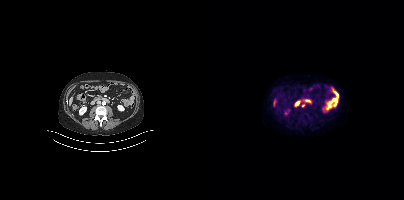
Findings: Coordinates are pixels of the whole 404×200 image, on the PET (right) panel. Small PSMA-avid focus (2 to 4 PET voxels across) near (center x, center y): (303, 105).
Technique: Paired axial CT (left) and PSMA PET (right), 18F-PSMA tracer. acquired on Siemens Biograph mCT Flow 20. slice position z = -798 mm.